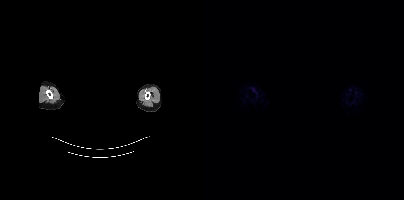
- face de-identified by blanking a block of the head
- Paired axial CT (left) and PSMA PET (right), 18F tracer
- acquired on Siemens Biograph mCT Flow 20
- slice 437 of 442
- PET matrix 200×200, 4.1 mm in-plane voxel size
Findings: This slice has no annotated PSMA-avid lesion.